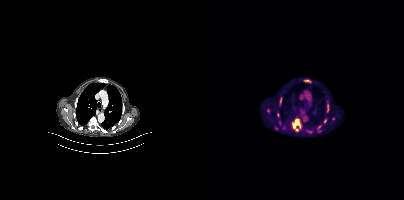
Findings: Coordinates are pixels of the whole 404×200 image, on the PET (right) panel. (showing 9 of 11 foci) PSMA-avid tumor lesion bounding boxes (x0, y0)-(x1, y1): (292, 120)-(301, 129); (275, 126)-(278, 130); (327, 104)-(328, 110); (284, 125)-(286, 129); (277, 113)-(279, 117); (279, 101)-(281, 105). Small PSMA-avid foci (2 to 4 PET voxels across) near (center x, center y): (311, 131); (268, 110); (317, 127).
Technique: Two-panel axial: CT | PSMA PET, [18F]PSMA-1007 tracer. acquired on Siemens Biograph mCT Flow 20. slice 271 of 367. PET matrix 200×200, 4.1 mm in-plane voxel size.